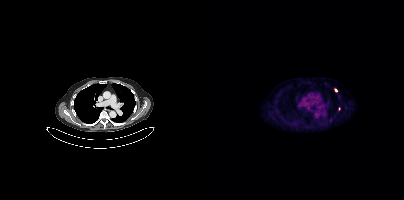
{"modality":"PSMA PET/CT","view":"axial","tracer":"18F","image_size":[404,200],"boxes_on":"pet_panel","coord_format":"x0,y0,x1,y1","partial":true,"lesion_bboxes":[],"small_foci_centers":[[335,90]]}